Technique: Two-panel axial: CT | PSMA PET, 18F-PSMA tracer. slice position z = 1442 mm. PET matrix 200×200, 4.1 mm in-plane voxel size.
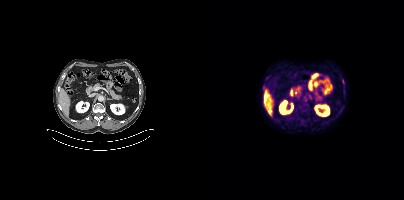
Findings: Coordinates are pixels of the whole 404×200 image, on the PET (right) panel. Small PSMA-avid focus (2 to 4 PET voxels across) near (center x, center y): (343, 80).